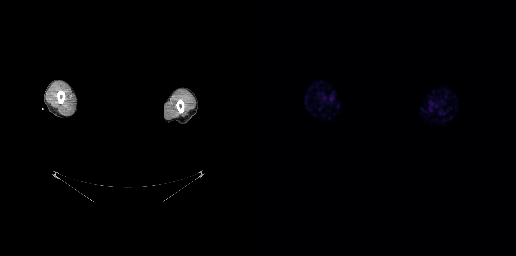
Findings: No tumor lesions annotated on this slice.
Technique: Paired axial CT (left) and PSMA PET (right), [18F]PSMA-1007 tracer. acquired on GE Discovery 690. slice 287 of 299.
Note: An anonymization step blacked out a rectangle over the head in this scan.